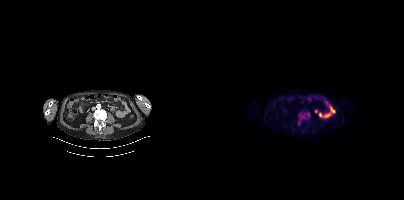
Coordinates are pixels of the whole 404×200 image, on the PET (right) panel. PSMA-avid tumor lesion bounding box (x0, y0)-(x1, y1): (298, 111)-(310, 124).